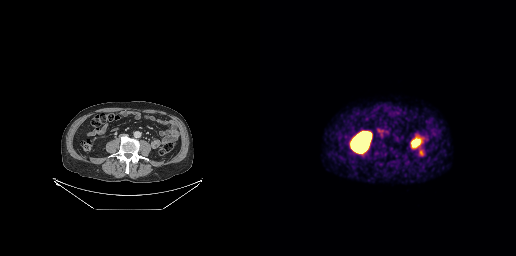
{"modality":"PSMA PET/CT","view":"axial","tracer":"68Ga-PSMA","image_size":[516,256],"boxes_on":"pet_panel","coord_format":"x0,y0,x1,y1","psma_avid_lesions":false}